modality: PSMA PET/CT | tracer: 18F-PSMA | view: axial
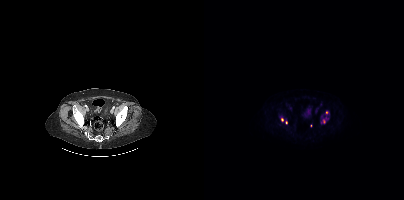
Coordinates are pixels of the whole 404×200 image, on the PET (right) panel. (showing 4 of 7 foci) PSMA-avid tumor lesion bounding box (x0, y0)-(x1, y1): (323, 119)-(325, 123). Small PSMA-avid foci (2 to 4 PET voxels across) near (center x, center y): (327, 112); (282, 119); (286, 122).